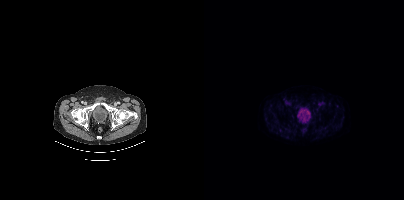
Findings: Negative for PSMA-avid disease on this slice.
Technique: Two-panel axial: CT | PSMA PET, [18F]PSMA-1007 tracer.